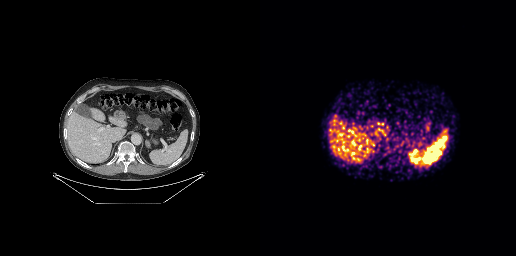
- Left: CT. Right: PSMA PET, same axial level, [68Ga]Ga-PSMA-11 tracer
- acquired on GE Discovery 690
- slice position z = -573 mm
Findings: Coordinates are pixels of the whole 516×256 image, on the PET (right) panel. Small PSMA-avid focus (2 to 4 PET voxels across) near (center x, center y): (420, 153).